deidentification: head region blanked (face removed) | modality: PSMA PET/CT | tracer: 18F | view: axial | PET matrix: 200×200
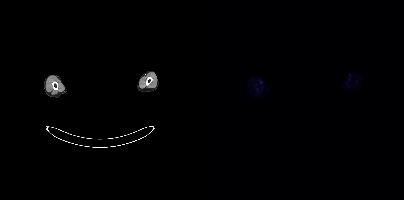
Negative for PSMA-avid disease on this slice.